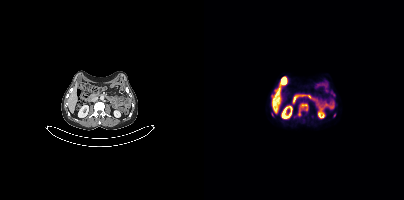
Technique: Two-panel axial: CT | PSMA PET, 18F tracer.
Findings: Coordinates are pixels of the whole 404×200 image, on the PET (right) panel. (showing 1 of 2 foci) PSMA-avid tumor lesion bounding box (x0, y0)-(x1, y1): (298, 103)-(308, 116).